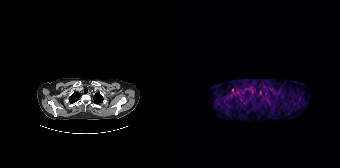
Paired axial CT (left) and PSMA PET (right), [68Ga]Ga-PSMA-11 tracer. Slice 156 of 195. PET matrix 168×168, 4.1 mm in-plane voxel size. Coordinates are pixels of the whole 340×168 image, on the PET (right) panel. Small PSMA-avid focus (2 to 4 PET voxels across) near (center x, center y): (232, 89).